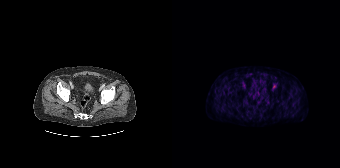
No tumor lesions annotated on this slice.